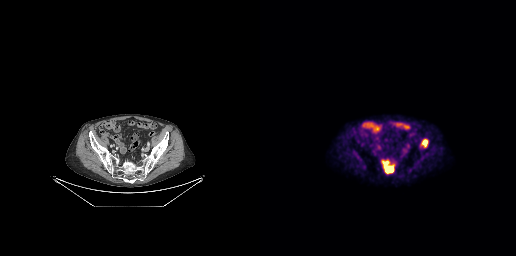
Coordinates are pixels of the whole 516×256 image, on the PET (right) panel. PSMA-avid tumor lesion bounding boxes (x0,y0,x1,y1): [383,161,393,172] [422,139,427,146]. Left: CT. Right: PSMA PET, same axial level, 18F tracer. Slice 79 of 263.